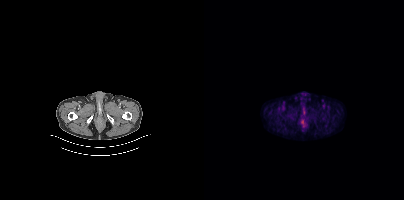
This slice has no annotated PSMA-avid lesion.